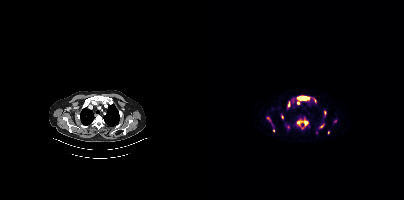
- Left: CT. Right: PSMA PET, same axial level, [18F]PSMA-1007 tracer
- acquired on Siemens Biograph mCT Flow 20
- PET matrix 200×200, 4.1 mm in-plane voxel size
Findings: Coordinates are pixels of the whole 404×200 image, on the PET (right) panel. (showing 9 of 12 foci) PSMA-avid tumor lesion bounding boxes (x1, y1, x2, y2): x1=297 y1=96 x2=309 y2=100 | x1=297 y1=120 x2=308 y2=125 | x1=314 y1=98 x2=316 y2=102. Small PSMA-avid foci (2 to 4 PET voxels across) near (center x, center y): (282, 116) | (288, 104) | (298, 103) | (321, 126) | (273, 130) | (328, 132).